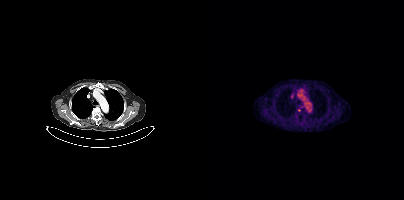
{"modality":"PSMA PET/CT","view":"axial","tracer":"18F","image_size":[404,200],"boxes_on":"pet_panel","coord_format":"x0,y0,x1,y1","lesion_bboxes":[],"small_foci_centers":[[299,110]]}